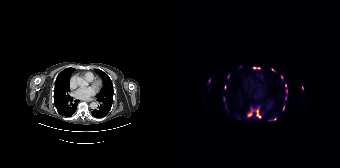
Findings: Coordinates are pixels of the whole 340×168 image, on the PET (right) panel. (showing 14 of 15 foci) PSMA-avid tumor lesion bounding boxes (x0, y0)-(x1, y1): (255, 108)-(261, 118) | (247, 109)-(252, 116) | (253, 67)-(260, 69) | (223, 97)-(224, 101). Small PSMA-avid foci (2 to 4 PET voxels across) near (center x, center y): (285, 85) | (225, 86) | (302, 87) | (286, 91) | (228, 76) | (281, 77) | (285, 98) | (283, 108) | (274, 119) | (272, 69).
Technique: Left: CT. Right: PSMA PET, same axial level, 18F tracer. slice position z = -954 mm. PET matrix 168×168, 4.1 mm in-plane voxel size.